Technique: Left: CT. Right: PSMA PET, same axial level, 18F tracer. slice position z = -742 mm. PET matrix 200×200, 4.1 mm in-plane voxel size.
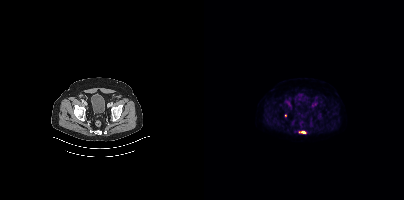
Findings: Coordinates are pixels of the whole 404×200 image, on the PET (right) panel. PSMA-avid tumor lesion bounding box (x1, y1, x2, y2): x1=298 y1=130 x2=306 y2=133.